modality: PSMA PET/CT | tracer: 18F-PSMA | view: axial
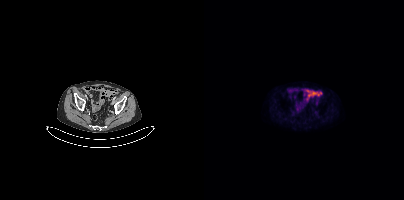
No PSMA-avid tumor lesions on this slice.